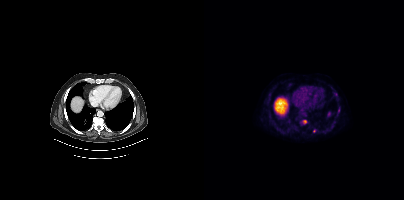
{"image_size":[404,200],"boxes_on":"pet_panel","coord_format":"x0,y0,x1,y1","partial":true,"lesion_bboxes":[],"small_foci_centers":[[314,131],[335,94],[304,121]],"modality":"PSMA PET/CT","view":"axial","tracer":"[18F]PSMA-1007"}